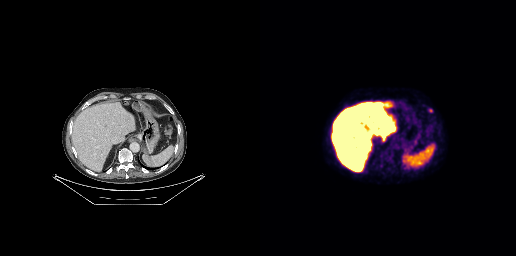
{"modality":"PSMA PET/CT","view":"axial","tracer":"[18F]PSMA-1007","image_size":[516,256],"boxes_on":"pet_panel","coord_format":"x0,y0,x1,y1","lesion_bboxes":[],"small_foci_centers":[[430,110]]}